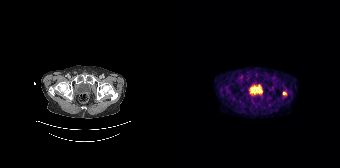
Findings: Coordinates are pixels of the whole 340×168 image, on the PET (right) panel. Small PSMA-avid focus (2 to 4 PET voxels across) near (center x, center y): (284, 93).
- Left: CT. Right: PSMA PET, same axial level, 68Ga-PSMA tracer
- acquired on Siemens Biograph 64-4R TruePoint